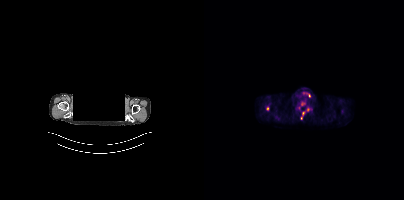
{"modality":"PSMA PET/CT","view":"axial","tracer":"18F-PSMA","image_size":[404,200],"boxes_on":"pet_panel","coord_format":"x0,y0,x1,y1","de-identification":"facial region redacted","partial":true,"lesion_bboxes":[[300,108,309,119]],"small_foci_centers":[[267,107],[302,103]]}